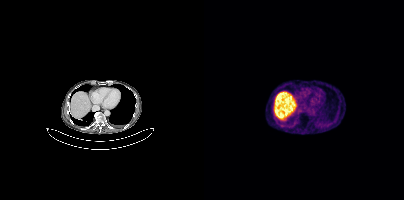
No tumor lesions annotated on this slice.